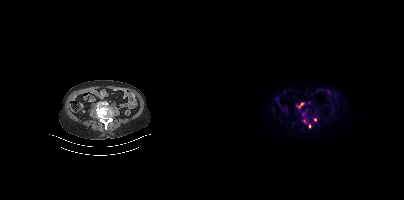
- Paired axial CT (left) and PSMA PET (right), 68Ga-PSMA tracer
- PET matrix 200×200, 4.1 mm in-plane voxel size
Findings: Coordinates are pixels of the whole 404×200 image, on the PET (right) panel. (showing 4 of 5 foci) PSMA-avid tumor lesion bounding box (x0, y0)-(x1, y1): (297, 104)-(301, 108). Small PSMA-avid foci (2 to 4 PET voxels across) near (center x, center y): (315, 119); (310, 125); (304, 120).